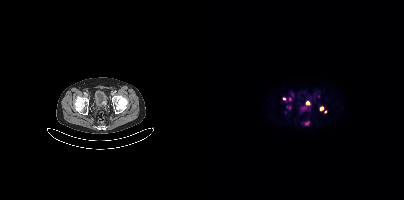
{"image_size":[404,200],"boxes_on":"pet_panel","coord_format":"x0,y0,x1,y1","partial":true,"lesion_bboxes":[],"small_foci_centers":[[307,102],[321,108],[284,98],[325,111],[289,107]],"modality":"PSMA PET/CT","view":"axial","tracer":"18F-PSMA"}